modality: PSMA PET/CT | tracer: [18F]PSMA-1007 | view: axial
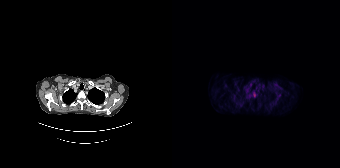
Coordinates are pixels of the whole 340×168 image, on the PET (right) panel. (showing 1 of 2 foci) PSMA-avid tumor lesion bounding box (x1, y1, x2, y2): x1=253 y1=92 x2=255 y2=97.